Paired axial CT (left) and PSMA PET (right), 68Ga-PSMA tracer. Acquired on Siemens Biograph mCT Flow 20. PET matrix 200×200, 4.1 mm in-plane voxel size.
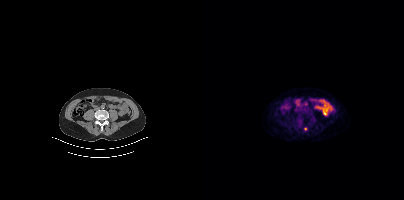
Coordinates are pixels of the whole 404×200 image, on the PET (right) panel. Small PSMA-avid focus (2 to 4 PET voxels across) near (center x, center y): (305, 129).